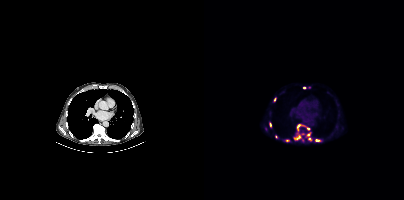
Coordinates are pixels of the whole 404×200 image, on the PET (right) panel. (showing 11 of 14 foci) PSMA-avid tumor lesion bounding boxes (x0, y0)-(x1, y1): (294, 135)-(300, 139) / (315, 139)-(320, 141) / (303, 125)-(309, 129). Small PSMA-avid foci (2 to 4 PET voxels across) near (center x, center y): (309, 138) / (287, 140) / (270, 124) / (274, 99) / (297, 130) / (304, 87) / (298, 126) / (308, 134). Two-panel axial: CT | PSMA PET, [18F]PSMA-1007 tracer. Acquired on Siemens Biograph mCT Flow 20. Slice position z = -5 mm.